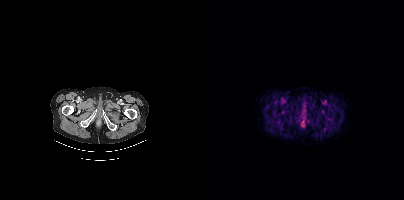
Findings: This slice has no annotated PSMA-avid lesion.
- Paired axial CT (left) and PSMA PET (right), [18F]PSMA-1007 tracer
- acquired on Siemens Biograph mCT Flow 20
- slice position z = -927 mm
- PET matrix 200×200, 4.1 mm in-plane voxel size